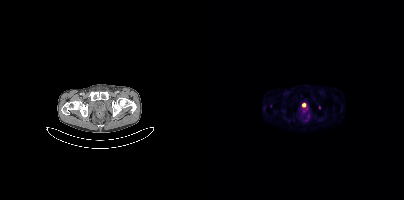
Paired axial CT (left) and PSMA PET (right), 68Ga-PSMA tracer. Slice position z = -1684 mm. PET matrix 200×200, 4.1 mm in-plane voxel size. Coordinates are pixels of the whole 404×200 image, on the PET (right) panel. Small PSMA-avid foci (2 to 4 PET voxels across) near (center x, center y): (271, 105); (319, 107); (307, 109); (308, 116).